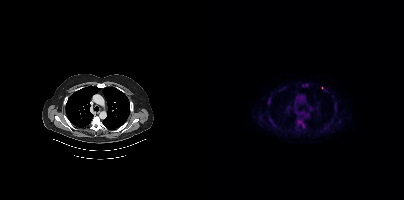
{"image_size":[404,200],"boxes_on":"pet_panel","coord_format":"x0,y0,x1,y1","partial":true,"lesion_bboxes":[[296,119,305,128],[271,120,276,127],[334,102,337,106],[334,108,337,112],[303,83,307,86]],"small_foci_centers":[[268,101],[324,129],[271,96],[268,114],[322,87]],"modality":"PSMA PET/CT","view":"axial","tracer":"18F"}